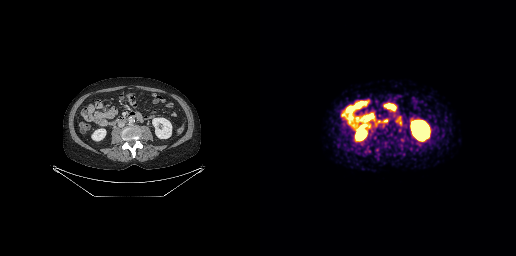
{"modality":"PSMA PET/CT","view":"axial","tracer":"68Ga-PSMA","image_size":[516,256],"boxes_on":"pet_panel","coord_format":"x0,y0,x1,y1","psma_avid_lesions":false}